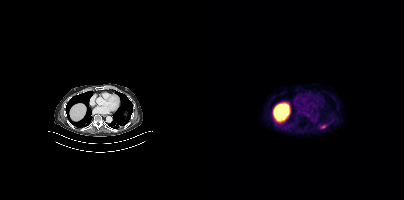
Coordinates are pixels of the whole 404×200 image, on the PET (right) panel. PSMA-avid tumor lesion bounding box (x0, y0)-(x1, y1): (320, 125)-(326, 128).